- Paired axial CT (left) and PSMA PET (right), 18F-PSMA tracer
- acquired on Siemens Biograph mCT Flow 20
- PET matrix 200×200, 4.1 mm in-plane voxel size
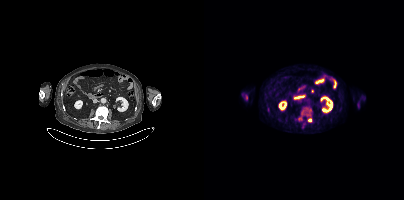
Findings: Coordinates are pixels of the whole 404×200 image, on the PET (right) panel. PSMA-avid tumor lesion bounding box (x0,y0,x1,y1): [298,110,312,122].